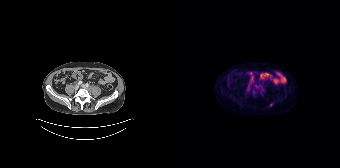
{"modality":"PSMA PET/CT","view":"axial","tracer":"[18F]PSMA-1007","image_size":[340,168],"boxes_on":"pet_panel","coord_format":"x0,y0,x1,y1","lesion_bboxes":[],"small_foci_centers":[[271,104],[253,92]]}